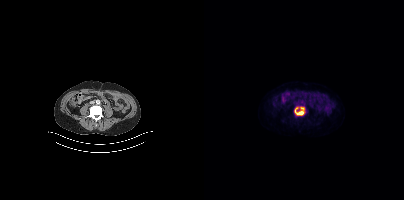
Coordinates are pixels of the whole 404×200 image, on the PET (right) panel. PSMA-avid tumor lesion bounding box (x1, y1, x2, y2): x1=294 y1=106 x2=305 y2=115.